Technique: Left: CT. Right: PSMA PET, same axial level, 18F-PSMA tracer. acquired on GE Discovery 690. slice 237 of 299. PET matrix 256×256, 2.7 mm in-plane voxel size.
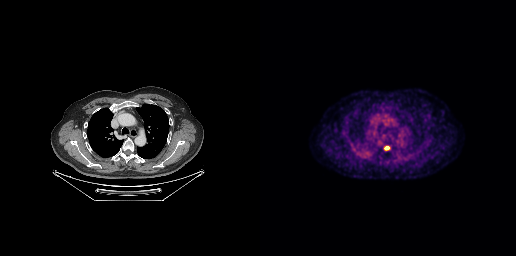
Findings: Coordinates are pixels of the whole 516×256 image, on the PET (right) panel. PSMA-avid tumor lesion bounding box (x0,y0,x1,y1): [384,146,389,149].